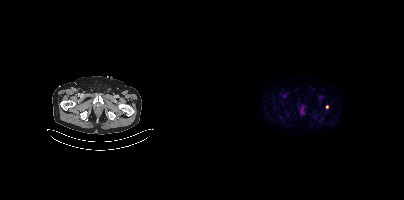
- Paired axial CT (left) and PSMA PET (right), 18F-PSMA tracer
- slice 56 of 389
Findings: Coordinates are pixels of the whole 404×200 image, on the PET (right) panel. Small PSMA-avid focus (2 to 4 PET voxels across) near (center x, center y): (327, 106).